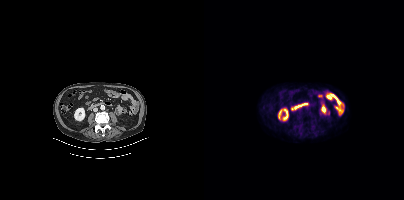
Findings: No tumor lesions annotated on this slice.
Technique: Paired axial CT (left) and PSMA PET (right), 18F-PSMA tracer. slice position z = -1298 mm. PET matrix 200×200, 4.1 mm in-plane voxel size.